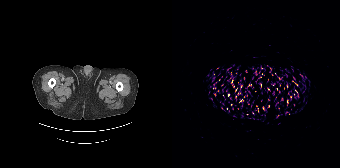
No PSMA-avid tumor lesions on this slice.